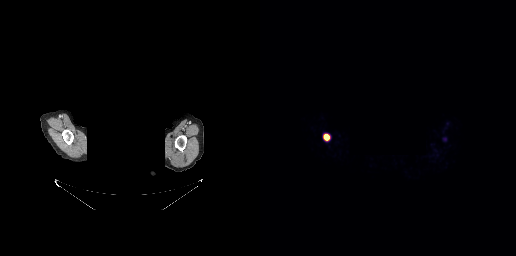
- a rectangular block over the head has been blanked out for de-identification
- Paired axial CT (left) and PSMA PET (right), 68Ga-PSMA tracer
- slice position z = -240 mm
- PET matrix 256×256, 2.7 mm in-plane voxel size
Findings: Coordinates are pixels of the whole 516×256 image, on the PET (right) panel. PSMA-avid tumor lesion bounding box (x0,y0,x1,y1): [324,134,329,140].